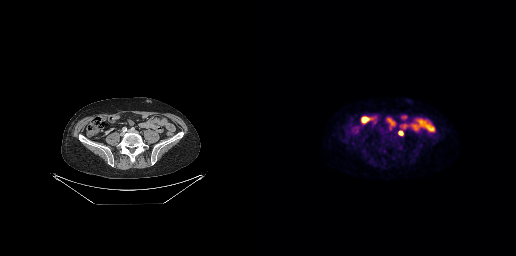
{"modality":"PSMA PET/CT","view":"axial","tracer":"18F-PSMA","image_size":[516,256],"boxes_on":"pet_panel","coord_format":"x0,y0,x1,y1","lesion_bboxes":[[398,131,402,134]]}